Left: CT. Right: PSMA PET, same axial level, 68Ga tracer. Acquired on Siemens Biograph 64-4R TruePoint.
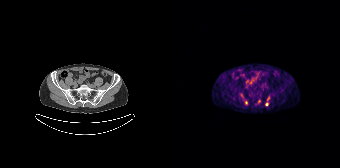
Coordinates are pixels of the whole 340×168 image, on the PET (right) panel. PSMA-avid tumor lesion bounding box (x1, y1, x2, y2): x1=265 y1=97 x2=269 y2=105. Small PSMA-avid foci (2 to 4 PET voxels across) near (center x, center y): (259, 101) | (246, 102) | (241, 95).